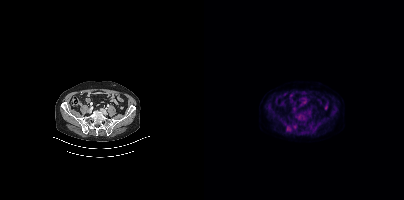
Technique: Left: CT. Right: PSMA PET, same axial level, [18F]PSMA-1007 tracer.
Findings: Coordinates are pixels of the whole 404×200 image, on the PET (right) panel. PSMA-avid tumor lesion bounding box (x0, y0)-(x1, y1): (286, 126)-(291, 131).